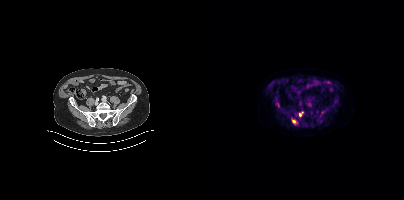
- Left: CT. Right: PSMA PET, same axial level, [18F]PSMA-1007 tracer
- slice position z = -1342 mm
Findings: Coordinates are pixels of the whole 404×200 image, on the PET (right) panel. (showing 3 of 5 foci) PSMA-avid tumor lesion bounding boxes (x1, y1, x2, y2): x1=299 y1=111 x2=303 y2=116 / x1=292 y1=119 x2=296 y2=124. Small PSMA-avid focus (2 to 4 PET voxels across) near (center x, center y): (309, 104).